- Paired axial CT (left) and PSMA PET (right), 18F tracer
- slice 160 of 450
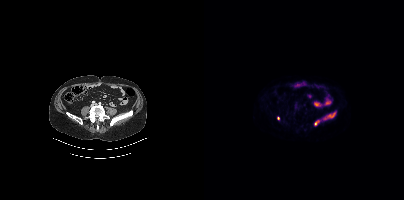
Findings: Coordinates are pixels of the whole 404×200 image, on the PET (right) panel. PSMA-avid tumor lesion bounding boxes (x0, y0)-(x1, y1): (323, 112)-(335, 119); (315, 120)-(319, 125). Small PSMA-avid focus (2 to 4 PET voxels across) near (center x, center y): (278, 118).